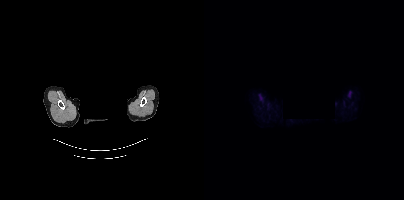
{"modality":"PSMA PET/CT","view":"axial","tracer":"18F","image_size":[404,200],"boxes_on":"pet_panel","coord_format":"x0,y0,x1,y1","de-identification":"rectangular block over head set to black","psma_avid_lesions":false}